Two-panel axial: CT | PSMA PET, [68Ga]Ga-PSMA-11 tracer. PET matrix 200×200, 4.1 mm in-plane voxel size.
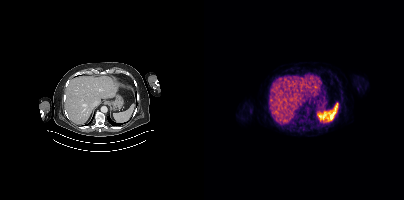
No PSMA-avid tumor lesions on this slice.